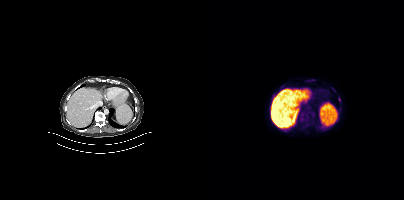
{"modality":"PSMA PET/CT","view":"axial","tracer":"[18F]PSMA-1007","image_size":[404,200],"boxes_on":"pet_panel","coord_format":"x0,y0,x1,y1","partial":true,"lesion_bboxes":[]}